- Left: CT. Right: PSMA PET, same axial level, [18F]PSMA-1007 tracer
- slice position z = -978 mm
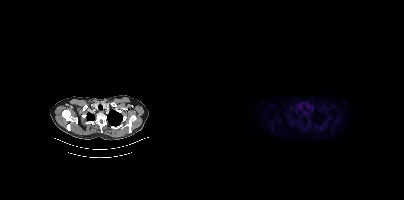
Findings: No tumor lesions annotated on this slice.